Left: CT. Right: PSMA PET, same axial level, 18F-PSMA tracer.
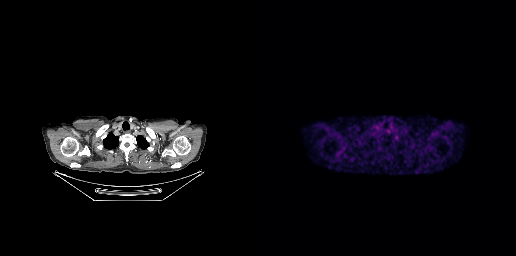
Coordinates are pixels of the whole 516×256 image, on the PET (right) panel. Small PSMA-avid focus (2 to 4 PET voxels across) near (center x, center y): (396, 137).